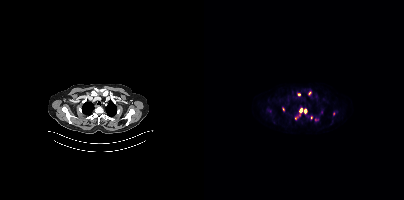
Findings: Coordinates are pixels of the whole 404×200 image, on the PET (right) panel. (showing 8 of 9 foci) PSMA-avid tumor lesion bounding boxes (x1, y1, x2, y2): x1=299 y1=108 x2=307 y2=115 | x1=310 y1=115 x2=312 y2=119 | x1=308 y1=91 x2=311 y2=95. Small PSMA-avid foci (2 to 4 PET voxels across) near (center x, center y): (316, 119) | (298, 94) | (296, 118) | (283, 109) | (321, 112).
- Paired axial CT (left) and PSMA PET (right), [18F]PSMA-1007 tracer
- PET matrix 200×200, 4.1 mm in-plane voxel size